modality: PSMA PET/CT | tracer: 18F | view: axial
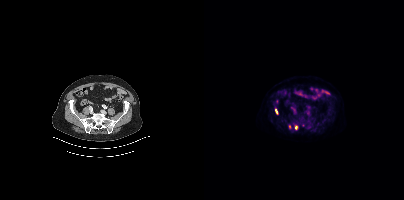
Coordinates are pixels of the whole 404×200 image, on the PET (right) panel. (showing 3 of 5 foci) PSMA-avid tumor lesion bounding boxes (x0,y0,x1,y1): [295,125,297,129] [275,109,277,113]. Small PSMA-avid focus (2 to 4 PET voxels across) near (center x, center y): (289, 126).